Technique: Left: CT. Right: PSMA PET, same axial level, 18F tracer. slice position z = -1011 mm. PET matrix 256×256, 2.7 mm in-plane voxel size.
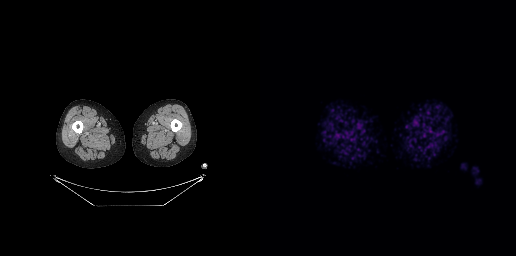
Findings: No tumor lesions annotated on this slice.